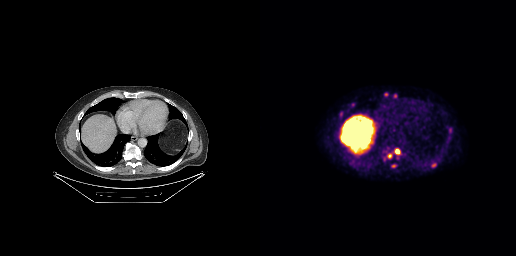
Coordinates are pixels of the whole 516×256 image, on the PET (right) panel. PSMA-avid tumor lesion bounding boxes (partial; 3 more foci not listed):
| # | x0 | y0 | x1 | y1 |
|---|---|---|---|---|
| 1 | 395 | 149 | 400 | 154 |
| 2 | 431 | 163 | 436 | 167 |
Small PSMA-avid foci (2 to 4 PET voxels across) near (center x, center y): (389, 155); (395, 95); (386, 94).
Paired axial CT (left) and PSMA PET (right), [18F]PSMA-1007 tracer. Slice position z = -328 mm.